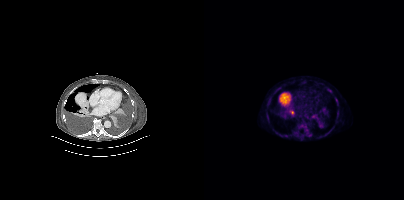
- Paired axial CT (left) and PSMA PET (right), [18F]PSMA-1007 tracer
Findings: Coordinates are pixels of the whole 404×200 image, on the PET (right) panel. (showing 5 of 7 foci) PSMA-avid tumor lesion bounding boxes (x0,y0,x1,y1): [299,123,305,128], [290,110,294,115], [314,115,318,121], [307,133,311,137]. Small PSMA-avid focus (2 to 4 PET voxels across) near (center x, center y): (329, 91).